modality: PSMA PET/CT | tracer: 18F | view: axial | PET matrix: 200×200
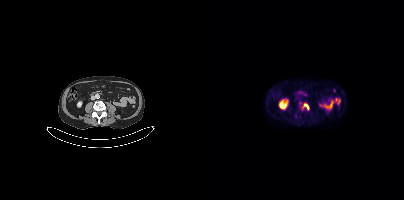
Coordinates are pixels of the whole 404×200 image, on the PET (right) panel. (showing 1 of 2 foci) PSMA-avid tumor lesion bounding box (x0,y0,x1,y1): [302,103,309,110].